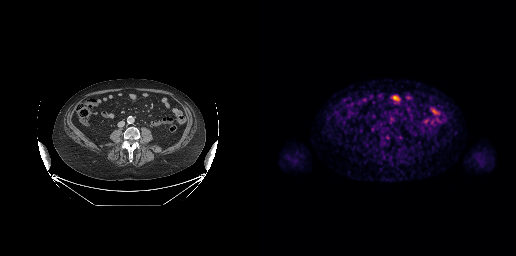
No tumor lesions annotated on this slice. Left: CT. Right: PSMA PET, same axial level, 18F tracer. Acquired on GE Discovery 690. Slice 116 of 263. PET matrix 256×256, 2.7 mm in-plane voxel size.